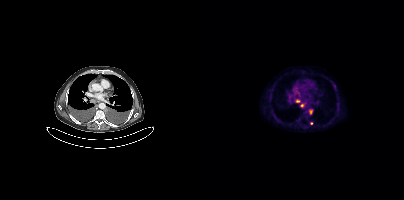
Coordinates are pixels of the whole 404×200 image, on the PET (right) panel. (showing 3 of 4 foci) PSMA-avid tumor lesion bounding box (x1, y1, x2, y2): x1=309 y1=109 x2=312 y2=114. Small PSMA-avid foci (2 to 4 PET voxels across) near (center x, center y): (297, 101); (302, 105).